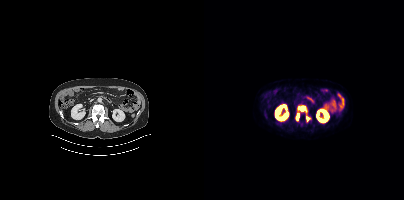
{"image_size":[404,200],"boxes_on":"pet_panel","coord_format":"x0,y0,x1,y1","lesion_bboxes":[[298,106,306,111],[296,113,299,120],[306,116,309,121]],"modality":"PSMA PET/CT","view":"axial","tracer":"18F"}